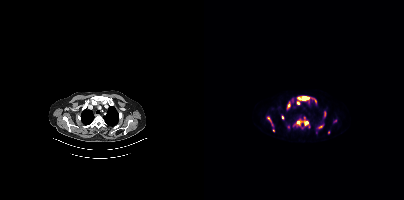
Coordinates are pixels of the whole 404×200 image, on the PET (right) panel. (showing 9 of 13 foci) PSMA-avid tumor lesion bounding boxes (x1, y1, x2, y2): x1=296 y1=120 x2=308 y2=125 | x1=298 y1=96 x2=309 y2=100 | x1=288 y1=103 x2=290 y2=107 | x1=282 y1=115 x2=283 y2=119 | x1=314 y1=99 x2=316 y2=103. Small PSMA-avid foci (2 to 4 PET voxels across) near (center x, center y): (298, 103) | (320, 126) | (269, 118) | (273, 130). Two-panel axial: CT | PSMA PET, 18F tracer. Acquired on Siemens Biograph mCT Flow 20. Slice 284 of 367.